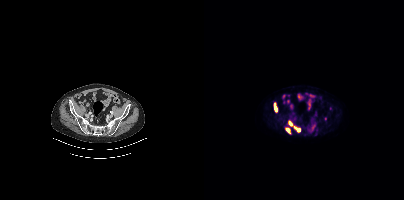
{"modality":"PSMA PET/CT","view":"axial","tracer":"18F-PSMA","image_size":[404,200],"boxes_on":"pet_panel","coord_format":"x0,y0,x1,y1","lesion_bboxes":[[274,102,277,111],[286,128,290,133],[294,127,300,131],[289,121,292,126]]}